- Paired axial CT (left) and PSMA PET (right), 18F tracer
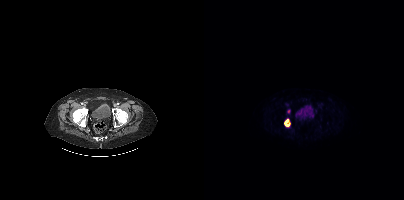
Findings: Coordinates are pixels of the whole 404×200 image, on the PET (right) panel. PSMA-avid tumor lesion bounding box (x0,y0,x1,y1): [284,119,289,126].